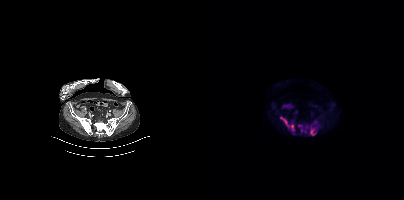
Coordinates are pixels of the whole 404×200 image, on the PET (right) panel. PSMA-avid tumor lesion bounding boxes (x0, y0)-(x1, y1): (280, 116)-(294, 130) | (309, 128)-(316, 135) | (300, 128)-(305, 132) | (313, 119)-(317, 124). Small PSMA-avid focus (2 to 4 PET voxels across) near (center x, center y): (300, 125).